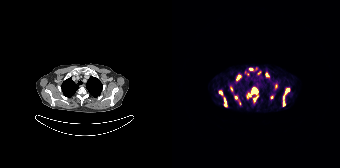
Left: CT. Right: PSMA PET, same axial level, 68Ga-PSMA tracer.
Coordinates are pixels of the whole 340×168 image, on the PET (right) panel. PSMA-avid tumor lesion bounding boxes (partial; 4 more foci not listed):
| # | x0 | y0 | x1 | y1 |
|---|---|---|---|---|
| 1 | 251 | 88 | 257 | 93 |
| 2 | 285 | 88 | 289 | 93 |
| 3 | 237 | 75 | 240 | 79 |
| 4 | 238 | 101 | 241 | 105 |
| 5 | 230 | 87 | 232 | 91 |
| 6 | 224 | 98 | 225 | 102 |
Small PSMA-avid foci (2 to 4 PET voxels across) near (center x, center y): (254, 99); (220, 92); (267, 74); (284, 103); (225, 105); (271, 97).